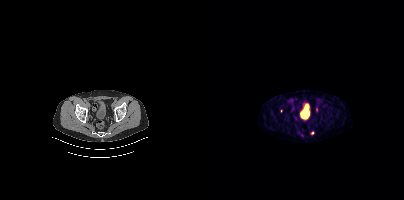
{"modality":"PSMA PET/CT","view":"axial","tracer":"68Ga-PSMA","image_size":[404,200],"boxes_on":"pet_panel","coord_format":"x0,y0,x1,y1","partial":true,"lesion_bboxes":[],"small_foci_centers":[[312,133]]}